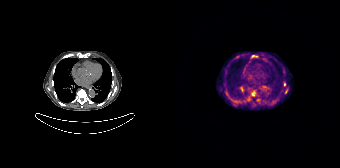
Coordinates are pixels of the whole 340×168 image, on the PET (right) panel. PSMA-avid tumor lesion bounding boxes (partial; 1 more focus not listed):
| # | x0 | y0 | x1 | y1 |
|---|---|---|---|---|
| 1 | 240 | 87 | 243 | 91 |
| 2 | 252 | 91 | 254 | 95 |
| 3 | 283 | 82 | 285 | 86 |
| 4 | 235 | 56 | 239 | 58 |
Small PSMA-avid foci (2 to 4 PET voxels across) near (center x, center y): (286, 91); (252, 55).
Left: CT. Right: PSMA PET, same axial level, 68Ga-PSMA tracer. Acquired on Siemens Biograph 64-4R TruePoint. PET matrix 168×168, 4.1 mm in-plane voxel size.